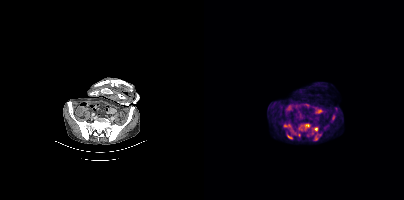
Coordinates are pixels of the whole 404×200 image, on the PET (right) panel. PSMA-avid tumor lesion bounding boxes (partial; 1 more focus not listed):
| # | x0 | y0 | x1 | y1 |
|---|---|---|---|---|
| 1 | 298 | 124 | 310 | 130 |
| 2 | 312 | 127 | 318 | 134 |
| 3 | 314 | 133 | 321 | 140 |
| 4 | 290 | 128 | 296 | 134 |
| 5 | 288 | 136 | 292 | 139 |
| 6 | 332 | 115 | 335 | 119 |
Small PSMA-avid foci (2 to 4 PET voxels across) near (center x, center y): (299, 134); (285, 125); (307, 135).
Paired axial CT (left) and PSMA PET (right), 18F tracer. Acquired on Siemens Biograph mCT Flow 20. Slice 106 of 403.